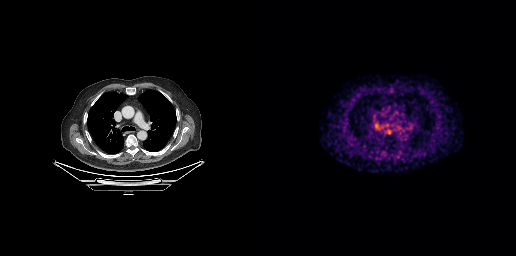
Two-panel axial: CT | PSMA PET, 68Ga tracer. Acquired on GE Discovery 690. Slice 200 of 263. PET matrix 256×256, 2.7 mm in-plane voxel size. This slice has no annotated PSMA-avid lesion.